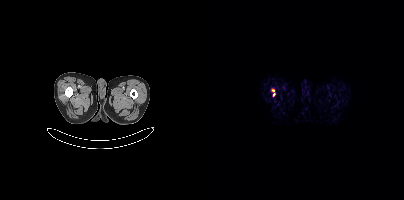
Coordinates are pixels of the whole 404×200 image, on the PET (right) panel. Small PSMA-avid foci (2 to 4 PET voxels across) near (center x, center y): (273, 90); (274, 94).
modality: PSMA PET/CT | tracer: [18F]PSMA-1007 | view: axial | PET matrix: 200×200